Technique: Paired axial CT (left) and PSMA PET (right), 68Ga tracer. slice position z = -398 mm. PET matrix 256×256, 2.7 mm in-plane voxel size.
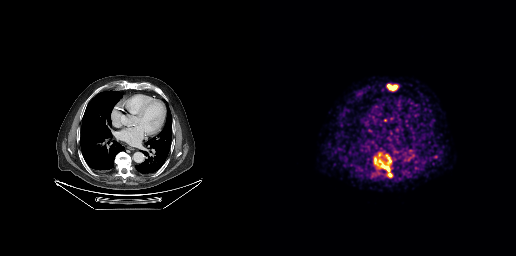
Findings: Coordinates are pixels of the whole 516×256 image, on the PET (right) panel. PSMA-avid tumor lesion bounding boxes (x0,y0,x1,y1): [374,152,392,177] [387,84,397,90].